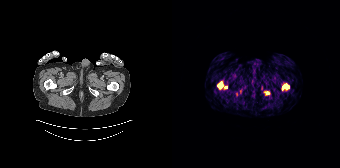
Coordinates are pixels of the whole 340×168 image, on the PET (right) panel. PSMA-avid tumor lesion bounding boxes (x0,y0,x1,y1): [282,83,289,90] [218,82,222,88]. Small PSMA-avid foci (2 to 4 PET voxels across) near (center x, center y): (267, 92) (226, 87).